modality: PSMA PET/CT | tracer: [68Ga]Ga-PSMA-11 | view: axial | PET matrix: 168×168
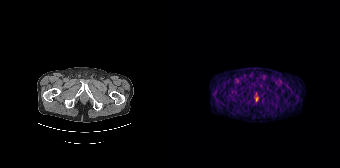
No PSMA-avid tumor lesions on this slice.